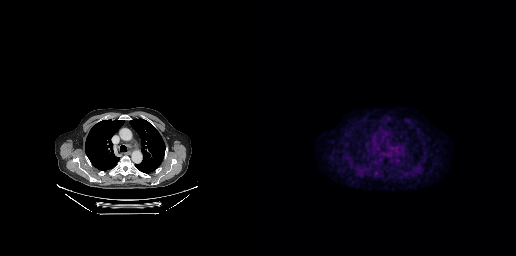
Paired axial CT (left) and PSMA PET (right), [18F]PSMA-1007 tracer. Acquired on GE Discovery 690. PET matrix 256×256, 2.7 mm in-plane voxel size. Coordinates are pixels of the whole 516×256 image, on the PET (right) panel. Small PSMA-avid focus (2 to 4 PET voxels across) near (center x, center y): (346, 134).